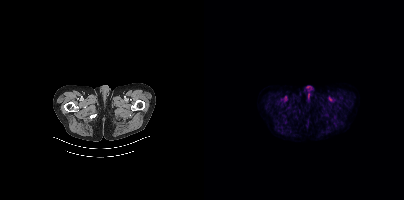
{"modality":"PSMA PET/CT","view":"axial","tracer":"18F-PSMA","image_size":[404,200],"boxes_on":"pet_panel","coord_format":"x0,y0,x1,y1","psma_avid_lesions":false}